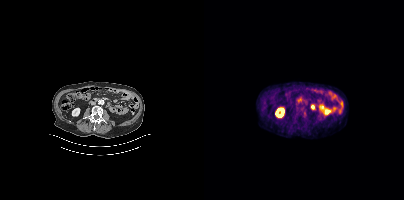
{"modality":"PSMA PET/CT","view":"axial","tracer":"18F","image_size":[404,200],"boxes_on":"pet_panel","coord_format":"x0,y0,x1,y1","psma_avid_lesions":false}